Technique: Two-panel axial: CT | PSMA PET, 18F-PSMA tracer. slice position z = -1652 mm. PET matrix 200×200, 4.1 mm in-plane voxel size.
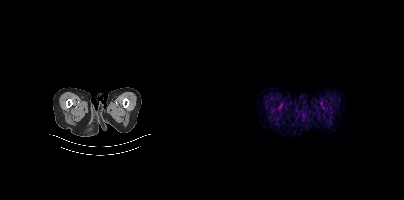
Findings: No PSMA-avid tumor lesions on this slice.